Technique: Two-panel axial: CT | PSMA PET, [18F]PSMA-1007 tracer.
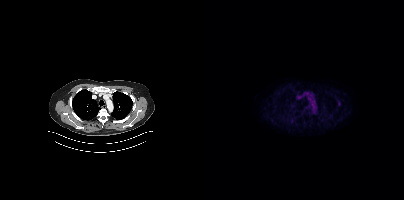
Findings: Only PSMA-avid lesion pieces thinner than 2 PET voxels on this slice (not listed).